Two-panel axial: CT | PSMA PET, 18F-PSMA tracer. Acquired on GE Discovery 690.
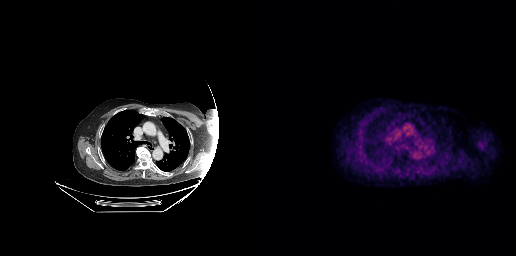
No PSMA-avid tumor lesions on this slice.